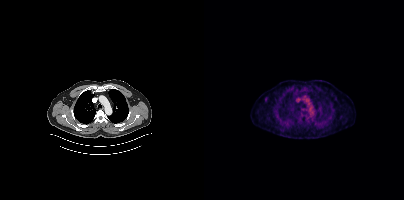
Negative for PSMA-avid disease on this slice.
modality: PSMA PET/CT | tracer: 18F-PSMA | view: axial | PET matrix: 200×200